modality: PSMA PET/CT | tracer: 18F | view: axial
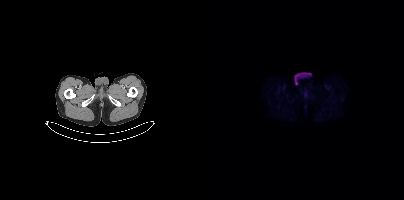
No PSMA-avid tumor lesions on this slice.